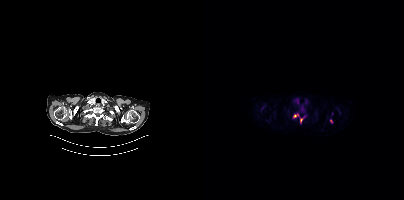
- Two-panel axial: CT | PSMA PET, 18F tracer
- acquired on Siemens Biograph mCT Flow 20
- slice position z = -372 mm
- PET matrix 200×200, 4.1 mm in-plane voxel size
Findings: Coordinates are pixels of the whole 404×200 image, on the PET (right) panel. Small PSMA-avid foci (2 to 4 PET voxels across) near (center x, center y): (301, 120) (295, 115) (331, 121) (298, 114).